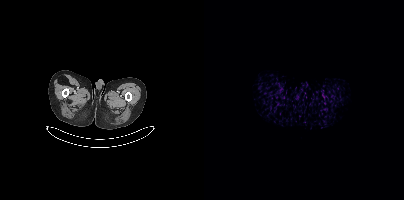
No PSMA-avid tumor lesions on this slice. Two-panel axial: CT | PSMA PET, 18F tracer. Slice 3 of 381.